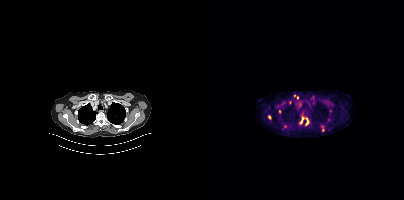
{"modality":"PSMA PET/CT","view":"axial","tracer":"18F-PSMA","image_size":[404,200],"boxes_on":"pet_panel","coord_format":"x0,y0,x1,y1","partial":true,"lesion_bboxes":[[299,117,308,125],[321,126,324,131]],"small_foci_centers":[[297,97],[269,117],[294,95]]}